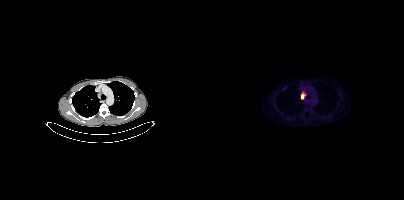
Technique: Left: CT. Right: PSMA PET, same axial level, [18F]PSMA-1007 tracer. acquired on Siemens Biograph mCT Flow 20.
Findings: Coordinates are pixels of the whole 404×200 image, on the PET (right) panel. PSMA-avid tumor lesion bounding box (x0,y0,x1,y1): [301,92,305,98]. Small PSMA-avid focus (2 to 4 PET voxels across) near (center x, center y): (301, 87).